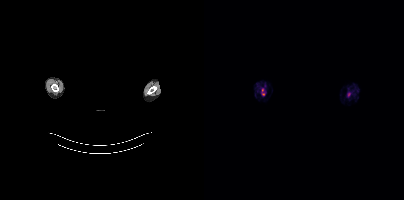
Technique: Left: CT. Right: PSMA PET, same axial level, 18F tracer. slice 359 of 367.
Note: A rectangle over the head was blacked out to remove identifiable facial features.
Findings: Negative for PSMA-avid disease on this slice.